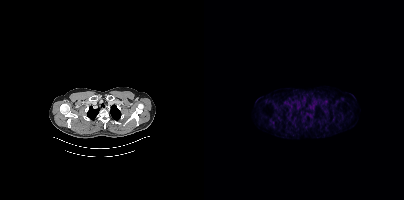
Paired axial CT (left) and PSMA PET (right), 18F tracer. PET matrix 200×200, 4.1 mm in-plane voxel size. This slice has no annotated PSMA-avid lesion.